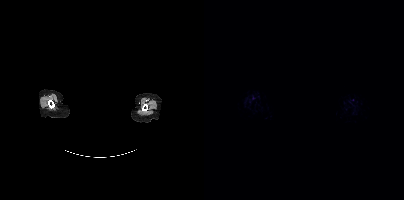
{"image_size":[404,200],"boxes_on":"pet_panel","coord_format":"x0,y0,x1,y1","psma_avid_lesions":false,"de-identification":"facial region redacted","modality":"PSMA PET/CT","view":"axial","tracer":"18F-PSMA"}